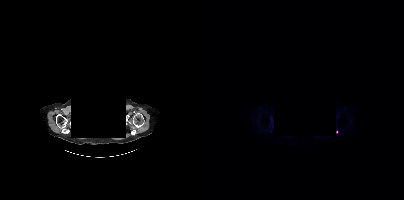
Paired axial CT (left) and PSMA PET (right), 18F-PSMA tracer. Acquired on Siemens Biograph mCT Flow 20. Slice 346 of 389. Facial anatomy redacted by setting a rectangular region of the head to black. Coordinates are pixels of the whole 404×200 image, on the PET (right) panel. Small PSMA-avid focus (2 to 4 PET voxels across) near (center x, center y): (336, 131).